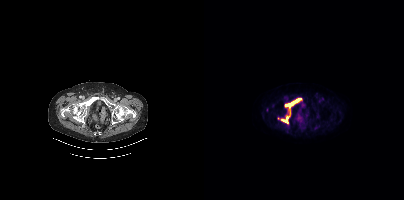
Findings: Coordinates are pixels of the whole 404×200 image, on the PET (right) panel. PSMA-avid tumor lesion bounding boxes (x0,y0,x1,y1): [285,98,301,107] [282,117,288,122]. Small PSMA-avid focus (2 to 4 PET voxels across) near (center x, center y): (289, 113).
Technique: Two-panel axial: CT | PSMA PET, [18F]PSMA-1007 tracer. acquired on Siemens Biograph mCT Flow 20. slice position z = -1494 mm.